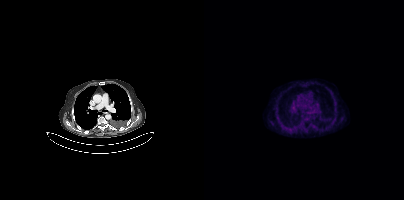
- Two-panel axial: CT | PSMA PET, 18F tracer
Findings: No tumor lesions annotated on this slice.